Two-panel axial: CT | PSMA PET, 18F tracer.
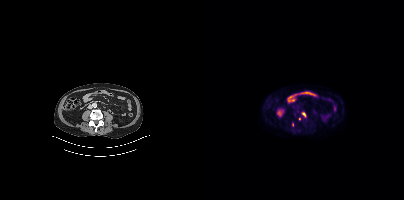
Only PSMA-avid lesion pieces thinner than 2 PET voxels on this slice (not listed).